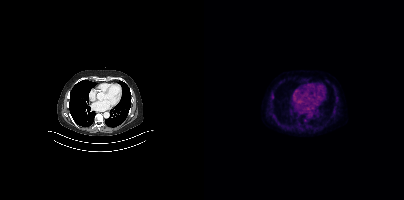
Only PSMA-avid lesion pieces thinner than 2 PET voxels on this slice (not listed).
modality: PSMA PET/CT | tracer: [18F]PSMA-1007 | view: axial